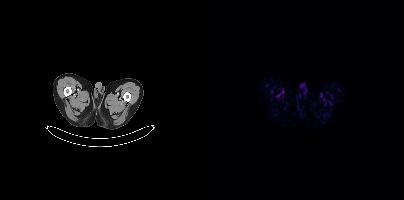
Left: CT. Right: PSMA PET, same axial level, 18F tracer. Acquired on Siemens Biograph mCT Flow 20. This slice has no annotated PSMA-avid lesion.